modality: PSMA PET/CT | tracer: [68Ga]Ga-PSMA-11 | view: axial | PET matrix: 168×168
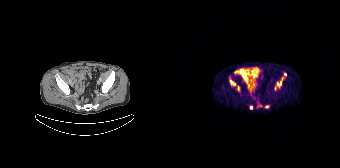
Coordinates are pixels of the whole 340×168 image, on the PET (right) panel. (showing 6 of 8 foci) PSMA-avid tumor lesion bounding boxes (x1, y1, x2, y2): x1=230 y1=80 x2=235 y2=85 / x1=277 y1=81 x2=281 y2=87 / x1=238 y1=86 x2=239 y2=90. Small PSMA-avid foci (2 to 4 PET voxels across) near (center x, center y): (251, 107) / (285, 74) / (267, 106).